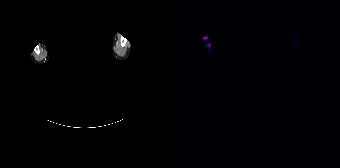
Findings: Only PSMA-avid lesion pieces thinner than 2 PET voxels on this slice (not listed).
Technique: Left: CT. Right: PSMA PET, same axial level, [18F]PSMA-1007 tracer. slice 162 of 165. PET matrix 168×168, 4.1 mm in-plane voxel size.
Note: Any black rectangle over the head is a privacy mask, not anatomy.